Technique: Two-panel axial: CT | PSMA PET, [68Ga]Ga-PSMA-11 tracer. acquired on Siemens Biograph mCT Flow 20. slice 271 of 393. PET matrix 200×200, 4.1 mm in-plane voxel size.
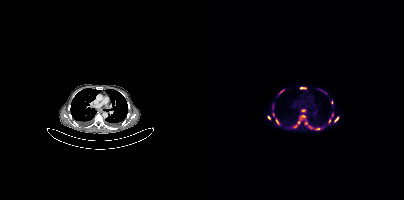
Findings: Coordinates are pixels of the whole 404×200 image, on the PET (right) panel. (showing 14 of 18 foci) PSMA-avid tumor lesion bounding boxes (x0, y0)-(x1, y1): (300, 115)-(305, 119) / (307, 124)-(313, 129) / (334, 117)-(338, 121) / (279, 89)-(284, 93). Small PSMA-avid foci (2 to 4 PET voxels across) near (center x, center y): (302, 110) / (332, 102) / (269, 117) / (301, 87) / (277, 121) / (295, 125) / (273, 114) / (318, 128) / (329, 121) / (298, 122).